Two-panel axial: CT | PSMA PET, 18F tracer. Slice 239 of 466. PET matrix 200×200, 4.1 mm in-plane voxel size.
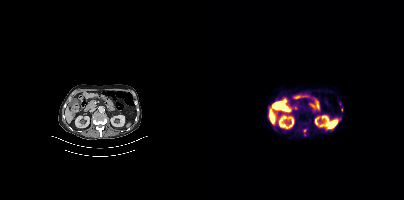
Coordinates are pixels of the whole 404×200 image, on the PET (right) panel. (showing 2 of 3 foci) Small PSMA-avid foci (2 to 4 PET voxels across) near (center x, center y): (341, 109); (340, 118).